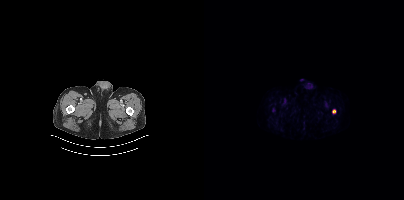
- Paired axial CT (left) and PSMA PET (right), 18F tracer
- slice position z = -1683 mm
- PET matrix 200×200, 4.1 mm in-plane voxel size
Findings: Coordinates are pixels of the whole 404×200 image, on the PET (right) panel. PSMA-avid tumor lesion bounding box (x0, y0)-(x1, y1): (332, 109)-(335, 113).